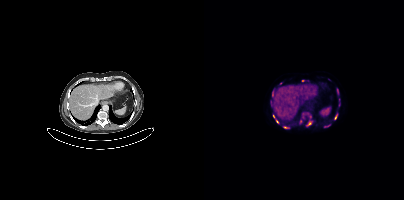
- Left: CT. Right: PSMA PET, same axial level, [18F]PSMA-1007 tracer
- PET matrix 200×200, 4.1 mm in-plane voxel size
Findings: Coordinates are pixels of the whole 404×200 image, on the PET (right) panel. (showing 9 of 11 foci) PSMA-avid tumor lesion bounding boxes (x0, y0)-(x1, y1): (307, 121)-(311, 125) / (324, 125)-(329, 127) / (337, 89)-(338, 93). Small PSMA-avid foci (2 to 4 PET voxels across) near (center x, center y): (272, 92) / (335, 117) / (303, 80) / (277, 121) / (280, 83) / (273, 116).